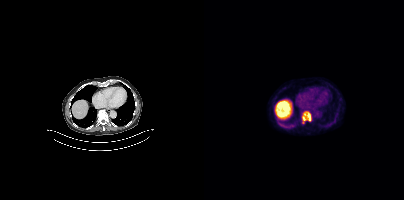
Paired axial CT (left) and PSMA PET (right), 18F tracer. Coordinates are pixels of the whole 404×200 image, on the PET (right) panel. PSMA-avid tumor lesion bounding box (x0,y0,x1,y1): [302,111,311,123].